modality: PSMA PET/CT | tracer: 18F | view: axial
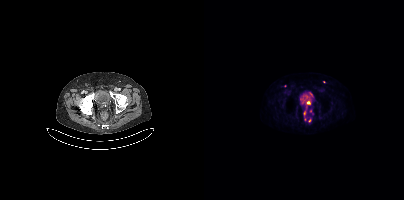
Coordinates are pixels of the whole 404×200 image, on the PET (right) panel. (showing 3 of 6 foci) Small PSMA-avid foci (2 to 4 PET voxels across) near (center x, center y): (304, 113); (324, 81); (309, 120).